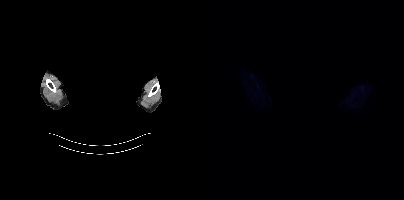
modality: PSMA PET/CT | tracer: [18F]PSMA-1007 | view: axial | PET matrix: 200×200 | deidentification: head region blacked out before release
No PSMA-avid tumor lesions on this slice.